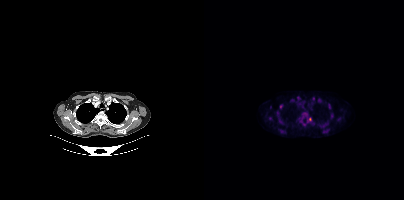
modality: PSMA PET/CT | tracer: 18F | view: axial | PET matrix: 200×200
Coordinates are pixels of the whole 404×200 image, on the PET (right) panel. Small PSMA-avid foci (2 to 4 PET voxels across) near (center x, center y): (281, 106) | (309, 119) | (331, 116) | (277, 112) | (270, 118).